- Left: CT. Right: PSMA PET, same axial level, 18F tracer
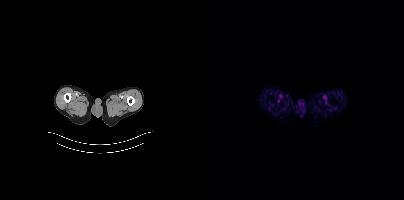
Findings: This slice has no annotated PSMA-avid lesion.